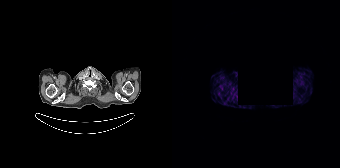
{"modality":"PSMA PET/CT","view":"axial","tracer":"[68Ga]Ga-PSMA-11","image_size":[340,168],"boxes_on":"pet_panel","coord_format":"x0,y0,x1,y1","deidentification":"privacy mask (black rectangle)","psma_avid_lesions":false}